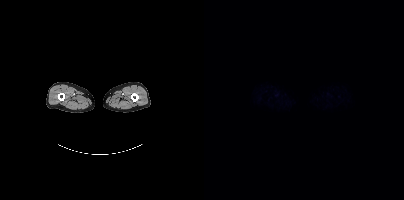
Paired axial CT (left) and PSMA PET (right), 18F-PSMA tracer. Slice position z = -1232 mm. PET matrix 200×200, 4.1 mm in-plane voxel size. Negative for PSMA-avid disease on this slice.